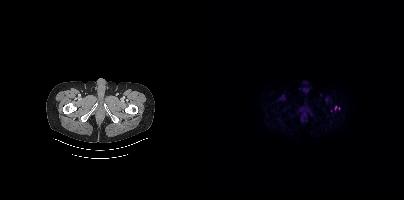
Coordinates are pixels of the whole 404×200 image, on the PET (right) panel. (showing 1 of 3 foci) Small PSMA-avid focus (2 to 4 PET voxels across) near (center x, center y): (335, 107). Two-panel axial: CT | PSMA PET, [18F]PSMA-1007 tracer. Acquired on Siemens Biograph mCT Flow 20. PET matrix 200×200, 4.1 mm in-plane voxel size.